- the face region was removed for patient privacy by blanking a rectangle over the head
- Paired axial CT (left) and PSMA PET (right), 18F tracer
- acquired on Siemens Biograph mCT Flow 20
- slice position z = -297 mm
- PET matrix 200×200, 4.1 mm in-plane voxel size
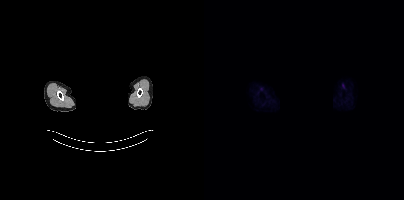
Findings: No tumor lesions annotated on this slice.